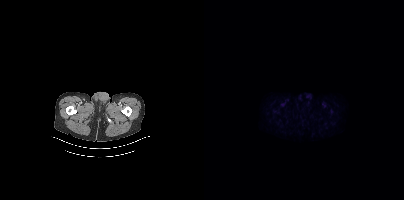
{"modality":"PSMA PET/CT","view":"axial","tracer":"18F-PSMA","image_size":[404,200],"boxes_on":"pet_panel","coord_format":"x0,y0,x1,y1","psma_avid_lesions":false}